redaction: head region blanked (face removed) | modality: PSMA PET/CT | tracer: 18F-PSMA | view: axial
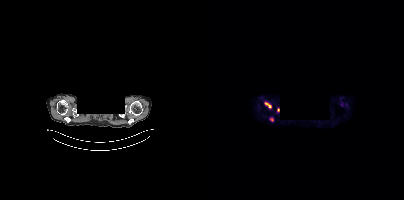
Coordinates are pixels of the whole 404×200 image, on the PET (right) panel. PSMA-avid tumor lesion bounding boxes (x1, y1, x2, y2): x1=264 y1=101 x2=271 y2=109 | x1=270 y1=117 x2=273 y2=121 | x1=277 y1=108 x2=279 y2=112.